Technique: Two-panel axial: CT | PSMA PET, 18F-PSMA tracer. acquired on Siemens Biograph mCT Flow 20. PET matrix 200×200, 4.1 mm in-plane voxel size.
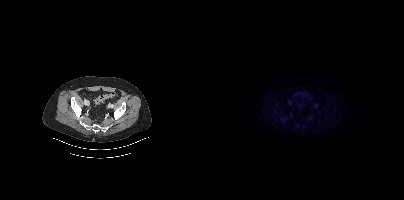
Findings: Only PSMA-avid lesion pieces thinner than 2 PET voxels on this slice (not listed).